- Left: CT. Right: PSMA PET, same axial level, 18F-PSMA tracer
- PET matrix 200×200, 4.1 mm in-plane voxel size
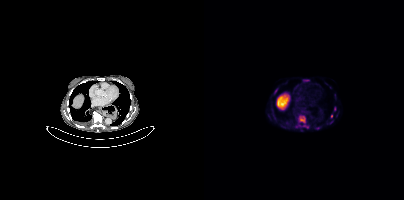
Findings: Coordinates are pixels of the whole 404×200 image, on the PET (right) panel. (showing 6 of 7 foci) PSMA-avid tumor lesion bounding boxes (x0,y0,x1,y1): [298,116,305,123]; [315,127,320,129]; [303,125,308,127]. Small PSMA-avid foci (2 to 4 PET voxels across) near (center x, center y): (275, 93); (334, 109); (331, 116).